Two-panel axial: CT | PSMA PET, 18F-PSMA tracer.
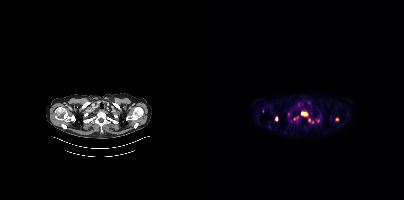
Coordinates are pixels of the whole 404×200 image, on the PET (right) panel. (showing 5 of 7 foci) PSMA-avid tumor lesion bounding box (x0, y0)-(x1, y1): (301, 112)-(308, 116). Small PSMA-avid foci (2 to 4 PET voxels across) near (center x, center y): (276, 118) / (309, 119) / (337, 119) / (297, 117).